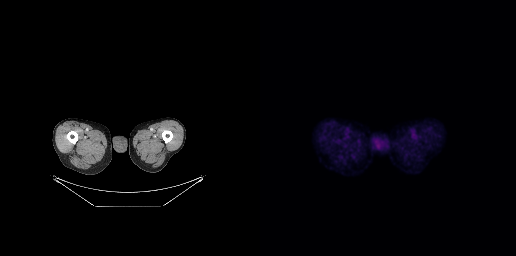
{"modality":"PSMA PET/CT","view":"axial","tracer":"18F-PSMA","image_size":[516,256],"boxes_on":"pet_panel","coord_format":"x0,y0,x1,y1","psma_avid_lesions":false}